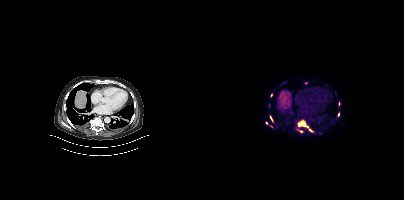
modality: PSMA PET/CT | tracer: [18F]PSMA-1007 | view: axial | PET matrix: 200×200
Coordinates are pixels of the whole 404×200 image, on the PET (right) panel. (showing 7 of 8 foci) PSMA-avid tumor lesion bounding boxes (x0,y0,x1,y1): [296,119,314,132] [270,116,273,121] [337,112,339,116]. Small PSMA-avid foci (2 to 4 PET voxels across) near (center x, center y): (271, 95) (339, 103) (266, 122) (271, 126).